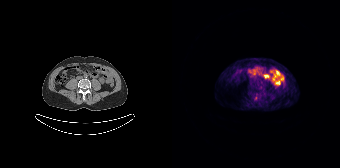
Coordinates are pixels of the whole 340×168 image, on the PET (right) panel. Small PSMA-avid focus (2 to 4 PET voxels across) near (center x, center y): (256, 98).